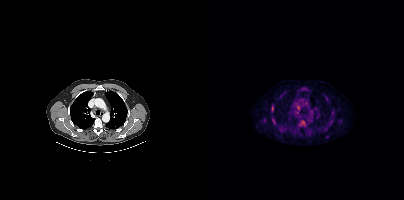
Coordinates are pixels of the whole 404×200 image, on the PET (right) panel. Small PSMA-avid foci (2 to 4 PET voxels across) near (center x, center y): (272, 108), (304, 122), (272, 119).
modality: PSMA PET/CT | tracer: 18F | view: axial